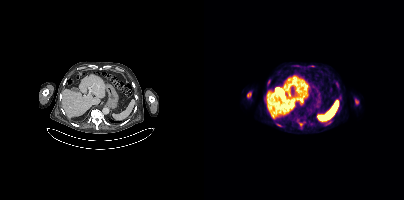
Technique: Paired axial CT (left) and PSMA PET (right), 18F tracer.
Findings: Coordinates are pixels of the whole 404×200 image, on the PET (right) panel. PSMA-avid tumor lesion bounding boxes (x1, y1, x2, y2): x1=247 y1=92 x2=251 y2=97 | x1=298 y1=122 x2=303 y2=126 | x1=355 y1=99 x2=358 y2=104. Small PSMA-avid focus (2 to 4 PET voxels across) near (center x, center y): (277, 124).